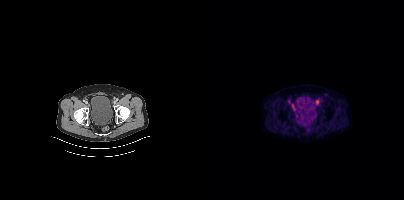
{"modality":"PSMA PET/CT","view":"axial","tracer":"18F","image_size":[404,200],"boxes_on":"pet_panel","coord_format":"x0,y0,x1,y1","lesion_bboxes":[[316,100,318,104]]}